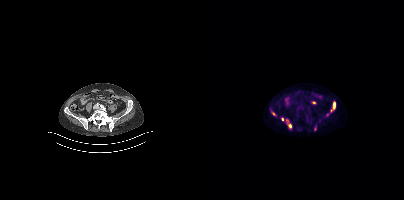
Coordinates are pixels of the whole 404×200 image, on the PET (right) panel. (showing 5 of 6 foci) PSMA-avid tumor lesion bounding boxes (x0,y0,x1,y1): [330,101,335,111] [286,119,291,129]. Small PSMA-avid foci (2 to 4 PET voxels across) near (center x, center y): (273, 113) (282, 119) (327, 114). Two-panel axial: CT | PSMA PET, [18F]PSMA-1007 tracer. Slice position z = -1337 mm.